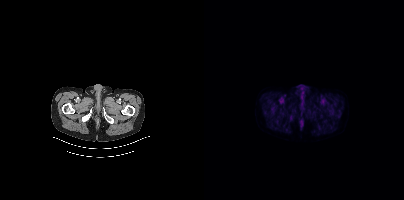
Paired axial CT (left) and PSMA PET (right), 18F tracer. Acquired on Siemens Biograph mCT Flow 20. This slice has no annotated PSMA-avid lesion.